Technique: Two-panel axial: CT | PSMA PET, [18F]PSMA-1007 tracer.
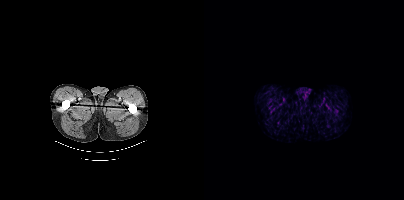
Findings: This slice has no annotated PSMA-avid lesion.